Left: CT. Right: PSMA PET, same axial level, 18F-PSMA tracer.
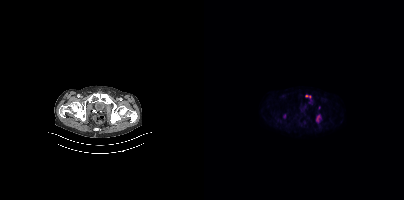
Coordinates are pixels of the whole 404×200 image, on the PET (right) panel. PSMA-avid tumor lesion bounding boxes (x1, y1, x2, y2): x1=316 y1=115 x2=320 y2=122 | x1=305 y1=95 x2=310 y2=97.